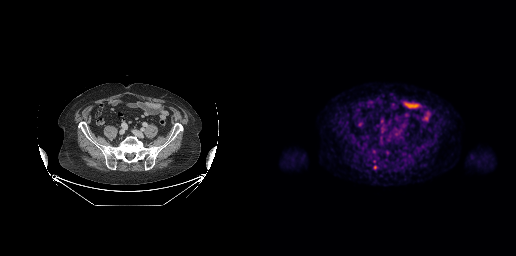
modality: PSMA PET/CT | tracer: [18F]PSMA-1007 | view: axial | PET matrix: 256×256
Only PSMA-avid lesion pieces thinner than 2 PET voxels on this slice (not listed).